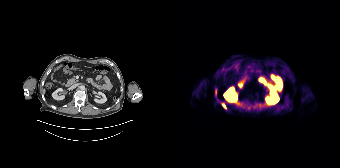
{"modality":"PSMA PET/CT","view":"axial","tracer":"68Ga-PSMA","image_size":[340,168],"boxes_on":"pet_panel","coord_format":"x0,y0,x1,y1","lesion_bboxes":[[222,104,225,108]]}